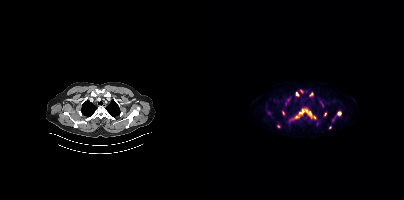
- Paired axial CT (left) and PSMA PET (right), 18F tracer
- acquired on Siemens Biograph mCT Flow 20
- slice 334 of 429
Findings: Coordinates are pixels of the whole 404×200 image, on the PET (right) panel. (showing 10 of 11 foci) PSMA-avid tumor lesion bounding boxes (x1, y1, x2, y2): x1=309 y1=112 x2=316 y2=119 / x1=294 y1=112 x2=300 y2=118 / x1=337 y1=111 x2=341 y2=115. Small PSMA-avid foci (2 to 4 PET voxels across) near (center x, center y): (297, 93) / (283, 112) / (330, 127) / (325, 114) / (278, 125) / (311, 93) / (302, 111).